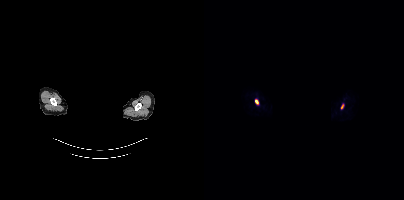
Findings: Coordinates are pixels of the whole 404×200 image, on the PET (right) panel. Small PSMA-avid foci (2 to 4 PET voxels across) near (center x, center y): (256, 101) | (342, 106).
Technique: Two-panel axial: CT | PSMA PET, 18F tracer.
Note: An anonymization step blacked out a rectangle over the head in this scan.